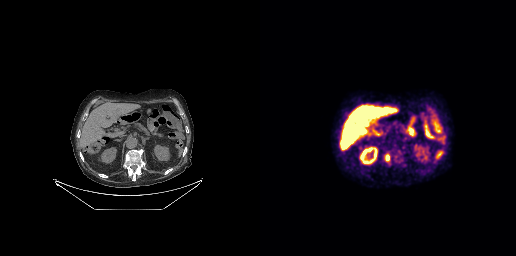
Technique: Paired axial CT (left) and PSMA PET (right), 18F tracer. PET matrix 256×256, 2.7 mm in-plane voxel size.
Findings: Coordinates are pixels of the whole 516×256 image, on the PET (right) panel. PSMA-avid tumor lesion bounding box (x0, y0)-(x1, y1): (386, 155)-(389, 160).